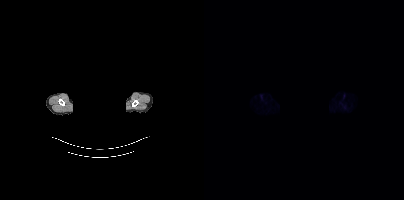
No tumor lesions annotated on this slice. The head region is masked for de-identification. Paired axial CT (left) and PSMA PET (right), 18F tracer. Slice 401 of 435.